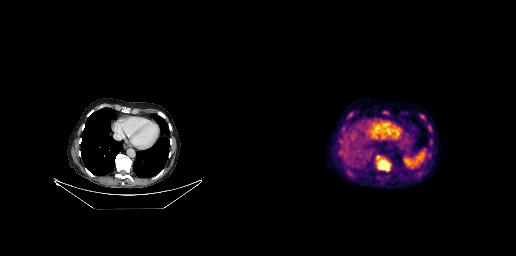
{"modality":"PSMA PET/CT","view":"axial","tracer":"[18F]PSMA-1007","image_size":[516,256],"boxes_on":"pet_panel","coord_format":"x0,y0,x1,y1","lesion_bboxes":[[377,159,390,170],[427,125,432,132],[347,112,353,118],[383,112,387,113]],"small_foci_centers":[[378,158]]}